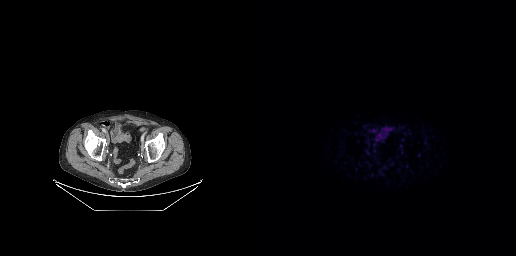
Left: CT. Right: PSMA PET, same axial level, [68Ga]Ga-PSMA-11 tracer. Acquired on GE Discovery 690. PET matrix 256×256, 2.7 mm in-plane voxel size. Negative for PSMA-avid disease on this slice.